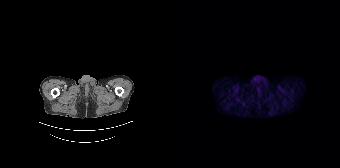
This slice has no annotated PSMA-avid lesion.